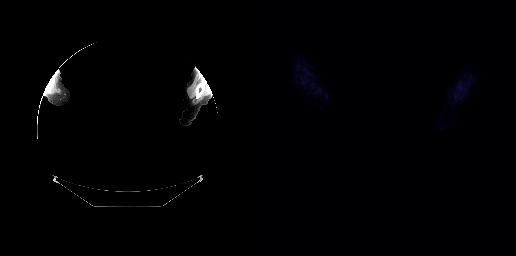
Privacy masking over the head, with the pixels inside a rectangle set to black. Left: CT. Right: PSMA PET, same axial level, [18F]PSMA-1007 tracer. Slice 291 of 299. This slice has no annotated PSMA-avid lesion.